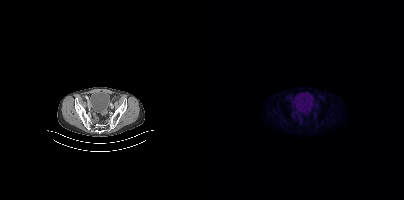
{"modality":"PSMA PET/CT","view":"axial","tracer":"[18F]PSMA-1007","image_size":[404,200],"boxes_on":"pet_panel","coord_format":"x0,y0,x1,y1","psma_avid_lesions":false}